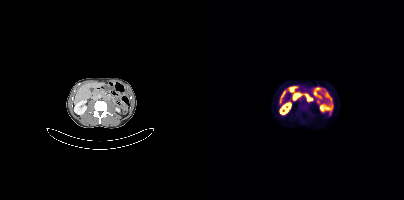
Technique: Left: CT. Right: PSMA PET, same axial level, 18F tracer. acquired on Siemens Biograph mCT Flow 20. slice position z = -1252 mm.
Findings: No PSMA-avid tumor lesions on this slice.